Left: CT. Right: PSMA PET, same axial level, 18F-PSMA tracer. Acquired on Siemens Biograph mCT Flow 20.
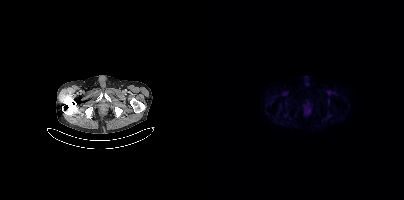
This slice has no annotated PSMA-avid lesion.